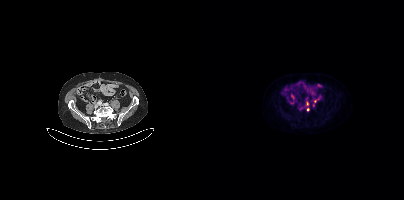
Left: CT. Right: PSMA PET, same axial level, 18F tracer. Acquired on Siemens Biograph mCT Flow 20. Coordinates are pixels of the whole 404×200 image, on the PET (right) panel. Small PSMA-avid foci (2 to 4 PET voxels across) near (center x, center y): (308, 109), (307, 103), (314, 101).